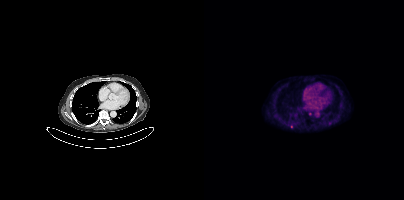
Two-panel axial: CT | PSMA PET, 18F tracer. Slice position z = -1290 mm. PET matrix 200×200, 4.1 mm in-plane voxel size. Only PSMA-avid lesion pieces thinner than 2 PET voxels on this slice (not listed).